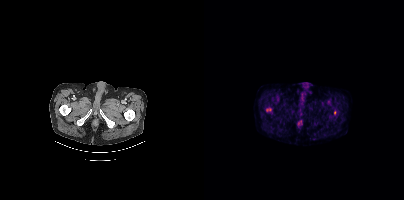
Coordinates are pixels of the whole 404×200 image, on the PET (right) panel. (showing 1 of 2 foci) Small PSMA-avid focus (2 to 4 PET voxels across) near (center x, center y): (334, 112).